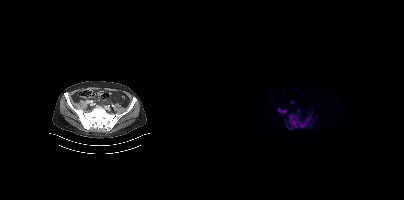
Coordinates are pixels of the whole 404×200 image, on the PET (right) panel. (showing 4 of 5 foci) PSMA-avid tumor lesion bounding boxes (x0, y0)-(x1, y1): (288, 114)-(311, 128) / (279, 109)-(286, 112). Small PSMA-avid foci (2 to 4 PET voxels across) near (center x, center y): (285, 122) / (312, 121).